Technique: Paired axial CT (left) and PSMA PET (right), 18F-PSMA tracer. slice 96 of 165. PET matrix 168×168, 4.1 mm in-plane voxel size.
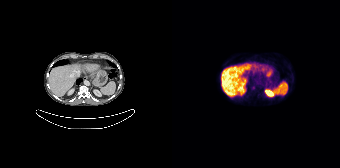
Findings: Coordinates are pixels of the whole 340×168 image, on the PET (right) panel. Small PSMA-avid focus (2 to 4 PET voxels across) near (center x, center y): (253, 87).